Technique: Paired axial CT (left) and PSMA PET (right), 18F tracer. acquired on GE Discovery 690. slice position z = -477 mm.
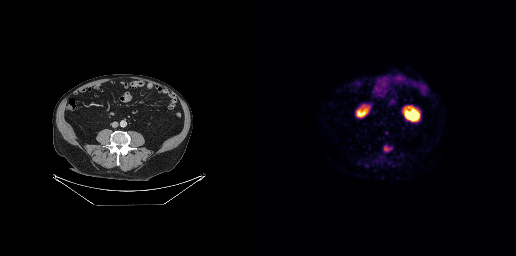
Findings: Coordinates are pixels of the whole 516×256 image, on the PET (right) panel. PSMA-avid tumor lesion bounding box (x0, y0)-(x1, y1): (383, 145)-(392, 152). Small PSMA-avid focus (2 to 4 PET voxels across) near (center x, center y): (386, 132).